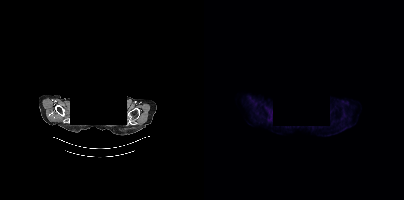
No tumor lesions annotated on this slice.
De-identified by setting a box covering the face to black before release.